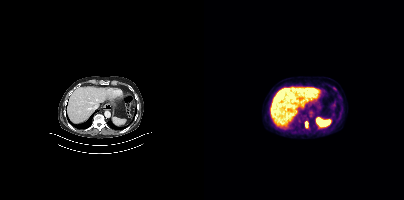
{"modality":"PSMA PET/CT","view":"axial","tracer":"[18F]PSMA-1007","image_size":[404,200],"boxes_on":"pet_panel","coord_format":"x0,y0,x1,y1","lesion_bboxes":[[305,122,307,127]]}